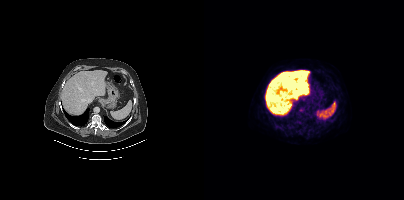
modality: PSMA PET/CT | tracer: 18F | view: axial | PET matrix: 200×200
Negative for PSMA-avid disease on this slice.